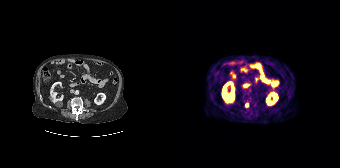
Coordinates are pixels of the whole 340×168 image, on the PET (right) panel. Small PSMA-avid focus (2 to 4 PET voxels across) near (center x, center y): (247, 104).